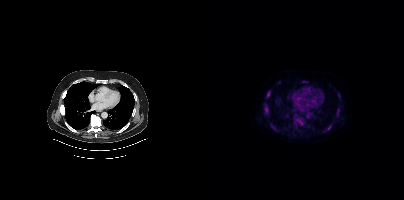
Coordinates are pixels of the whole 404×200 image, on the PET (right) panel. (showing 11 of 12 foci) PSMA-avid tumor lesion bounding boxes (x0,y0,x1,y1): [264,104,269,115], [294,114,302,125], [271,125,275,129], [267,90,270,95], [336,110,339,114]. Small PSMA-avid foci (2 to 4 PET voxels across) near (center x, center y): (338, 94), (304, 82), (278, 130), (266, 97), (333, 122), (328, 127).
modality: PSMA PET/CT | tracer: 18F-PSMA | view: axial